Technique: Two-panel axial: CT | PSMA PET, 18F tracer. acquired on Siemens Biograph mCT Flow 20. slice 238 of 411.
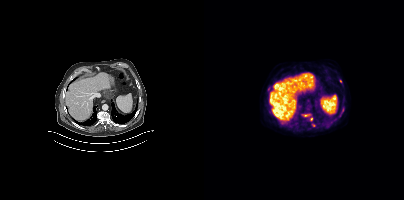
Findings: Coordinates are pixels of the whole 404×200 image, on the PET (right) panel. (showing 6 of 8 foci) PSMA-avid tumor lesion bounding boxes (x1, y1, x2, y2): x1=303 y1=114 x2=310 y2=116; x1=310 y1=117 x2=312 y2=121; x1=268 y1=87 x2=270 y2=91. Small PSMA-avid foci (2 to 4 PET voxels across) near (center x, center y): (313, 124); (342, 109); (340, 81).